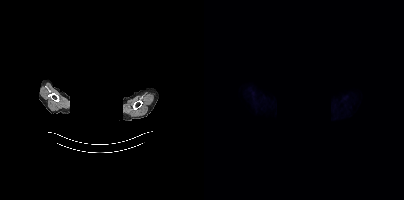
{"modality":"PSMA PET/CT","view":"axial","tracer":"18F","image_size":[404,200],"boxes_on":"pet_panel","coord_format":"x0,y0,x1,y1","psma_avid_lesions":false,"de-identification":"head region blacked out before release"}